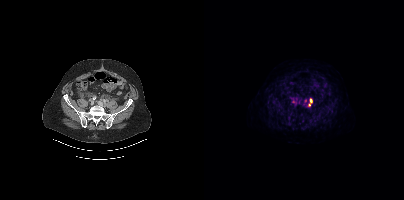
Findings: Coordinates are pixels of the whole 404×200 image, on the PET (right) panel. Small PSMA-avid foci (2 to 4 PET voxels across) near (center x, center y): (311, 100), (293, 101), (305, 100), (309, 104).
- Left: CT. Right: PSMA PET, same axial level, 18F-PSMA tracer
- acquired on Siemens Biograph mCT Flow 20
- PET matrix 200×200, 4.1 mm in-plane voxel size